Technique: Left: CT. Right: PSMA PET, same axial level, [18F]PSMA-1007 tracer. PET matrix 200×200, 4.1 mm in-plane voxel size.
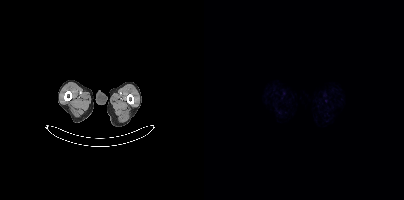
Findings: This slice has no annotated PSMA-avid lesion.